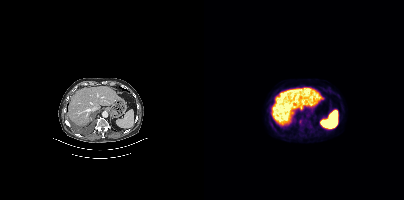
Paired axial CT (left) and PSMA PET (right), 18F-PSMA tracer. Acquired on Siemens Biograph mCT Flow 20.
Coordinates are pixels of the whole 404×200 image, on the PET (right) panel. PSMA-avid tumor lesion bounding boxes:
| # | x0 | y0 | x1 | y1 |
|---|---|---|---|---|
| 1 | 299 | 119 | 302 | 123 |